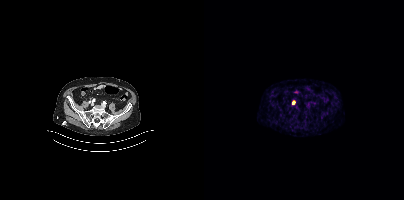
Coordinates are pixels of the whole 404×200 image, on the PET (right) panel. Small PSMA-avid focus (2 to 4 PET voxels across) near (center x, center y): (293, 102).